Two-panel axial: CT | PSMA PET, 18F tracer. Slice 143 of 299. PET matrix 256×256, 2.7 mm in-plane voxel size.
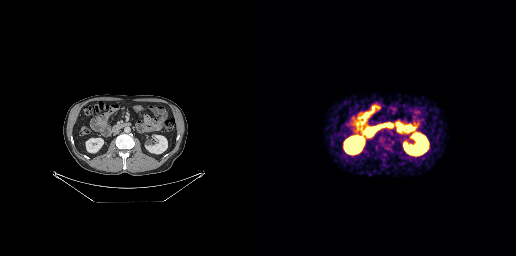
Coordinates are pixels of the whole 516×256 image, on the PET (right) panel. PSMA-avid tumor lesion bounding box (x1, y1, x2, y2): x1=383 y1=143 x2=388 y2=148.